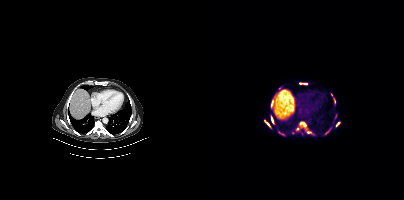
{"modality":"PSMA PET/CT","view":"axial","tracer":"18F-PSMA","image_size":[404,200],"boxes_on":"pet_panel","coord_format":"x0,y0,x1,y1","partial":true,"lesion_bboxes":[[300,122,306,127],[271,102,273,107],[336,122,340,126],[271,116,273,123],[265,120,269,126]],"small_foci_centers":[[308,132],[305,83],[297,128],[326,132]]}